Two-panel axial: CT | PSMA PET, [18F]PSMA-1007 tracer. PET matrix 200×200, 4.1 mm in-plane voxel size.
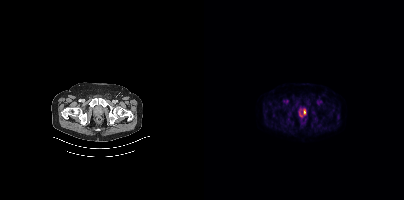
This slice has no annotated PSMA-avid lesion.